- Paired axial CT (left) and PSMA PET (right), 18F-PSMA tracer
- acquired on Siemens Biograph mCT Flow 20
- slice 33 of 401
- PET matrix 200×200, 4.1 mm in-plane voxel size
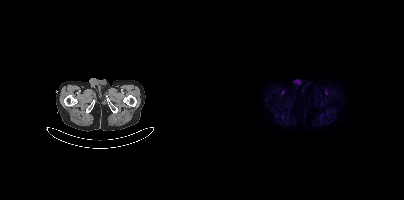
Findings: No tumor lesions annotated on this slice.